Two-panel axial: CT | PSMA PET, 18F tracer.
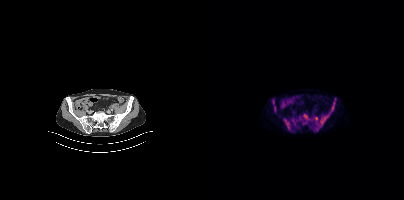
Coordinates are pixels of the whole 404×200 image, on the PET (right) panel. PSMA-avid tumor lesion bounding boxes:
| # | x0 | y0 | x1 | y1 |
|---|---|---|---|---|
| 1 | 283 | 119 | 290 | 129 |
| 2 | 320 | 115 | 328 | 124 |
| 3 | 332 | 102 | 334 | 110 |
Small PSMA-avid foci (2 to 4 PET voxels across) near (center x, center y): (316, 118); (274, 109); (308, 117).